modality: PSMA PET/CT | tracer: 18F | view: axial | PET matrix: 256×256
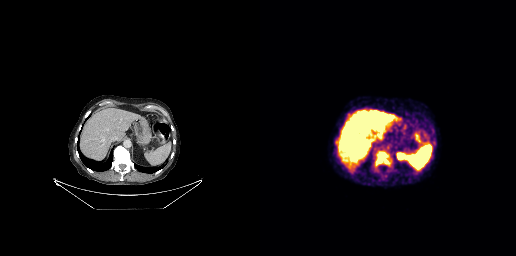
Coordinates are pixels of the whole 516×256 image, on the PET (right) panel. PSMA-avid tumor lesion bounding boxes (x1, y1, x2, y2): x1=375 y1=152 x2=390 y2=165 | x1=432 y1=129 x2=433 y2=133.